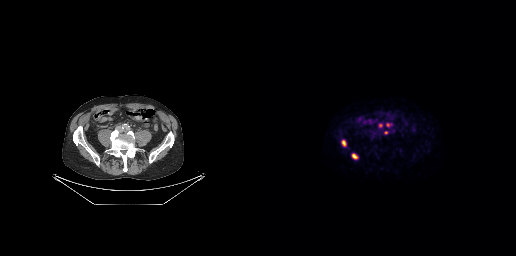
Coordinates are pixels of the whole 516×256 image, on the PET (right) panel. PSMA-avid tumor lesion bounding boxes (x1, y1, x2, y2): x1=351 y1=153 x2=358 y2=159; x1=341 y1=140 x2=346 y2=146; x1=386 y1=123 x2=392 y2=126; x1=379 y1=123 x2=382 y2=127; x1=384 y1=131 x2=388 y2=134.